Paired axial CT (left) and PSMA PET (right), 18F-PSMA tracer. Acquired on Siemens Biograph mCT Flow 20. Slice position z = -928 mm.
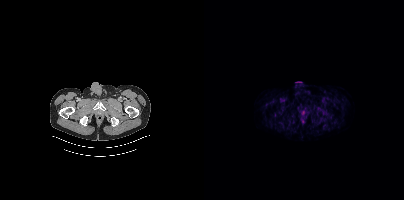
Only PSMA-avid lesion pieces thinner than 2 PET voxels on this slice (not listed).